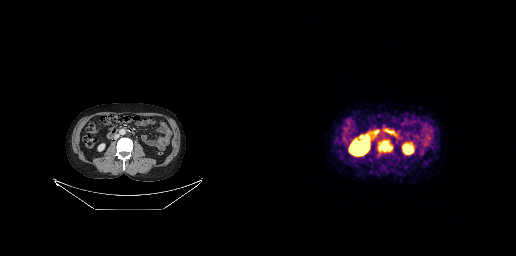
{"modality":"PSMA PET/CT","view":"axial","tracer":"[18F]PSMA-1007","image_size":[516,256],"boxes_on":"pet_panel","coord_format":"x0,y0,x1,y1","lesion_bboxes":[[378,140,392,151]]}